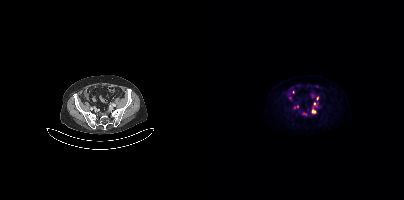
Coordinates are pixels of the whole 404×200 image, on the PET (right) panel. (showing 5 of 6 foci) PSMA-avid tumor lesion bounding box (x1, y1, x2, y2): x1=312 y1=109 x2=315 y2=113. Small PSMA-avid foci (2 to 4 PET voxels across) near (center x, center y): (314, 103) / (293, 92) / (297, 106) / (294, 107).